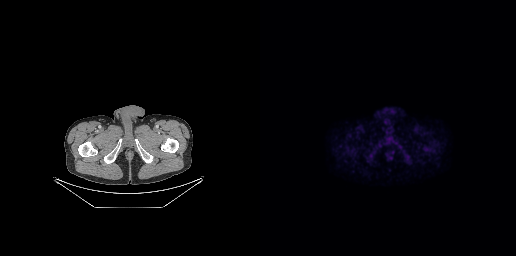
{"modality":"PSMA PET/CT","view":"axial","tracer":"18F-PSMA","image_size":[516,256],"boxes_on":"pet_panel","coord_format":"x0,y0,x1,y1","psma_avid_lesions":false}